Paired axial CT (left) and PSMA PET (right), 18F tracer. Slice 180 of 401. PET matrix 200×200, 4.1 mm in-plane voxel size.
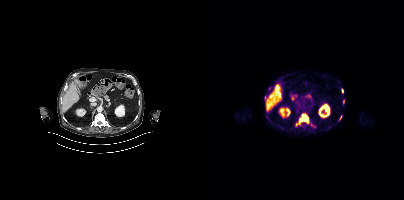
Coordinates are pixels of the whole 404×200 image, on the PET (right) panel. PSMA-avid tumor lesion bounding boxes (partial; 1 more focus not listed):
| # | x0 | y0 | x1 | y1 |
|---|---|---|---|---|
| 1 | 296 | 115 | 308 | 125 |
| 2 | 343 | 99 | 344 | 104 |
| 3 | 339 | 115 | 341 | 119 |
Small PSMA-avid foci (2 to 4 PET voxels across) near (center x, center y): (311, 124); (342, 90); (269, 88).